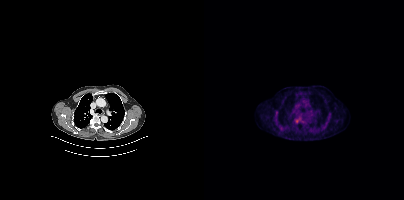
- Left: CT. Right: PSMA PET, same axial level, [18F]PSMA-1007 tracer
- acquired on Siemens Biograph mCT Flow 20
- PET matrix 200×200, 4.1 mm in-plane voxel size
Findings: Coordinates are pixels of the whole 404×200 image, on the PET (right) panel. PSMA-avid tumor lesion bounding box (x0, y0)-(x1, y1): (295, 119)-(299, 122).